Two-panel axial: CT | PSMA PET, [18F]PSMA-1007 tracer.
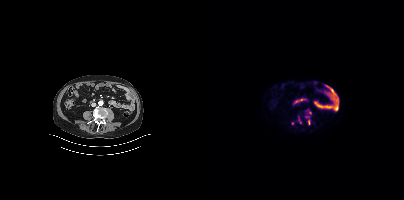
Coordinates are pixels of the whole 404×200 image, on the PET (right) panel. (showing 3 of 4 foci) Small PSMA-avid foci (2 to 4 PET voxels across) near (center x, center y): (300, 121); (308, 122); (292, 123).